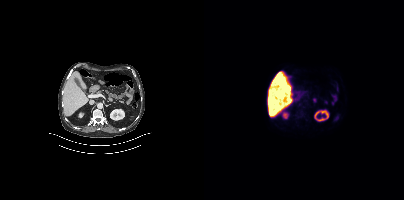
No PSMA-avid tumor lesions on this slice.